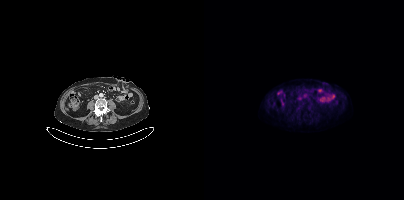
This slice has no annotated PSMA-avid lesion. Paired axial CT (left) and PSMA PET (right), 18F-PSMA tracer. Acquired on Siemens Biograph mCT Flow 20. PET matrix 200×200, 4.1 mm in-plane voxel size.